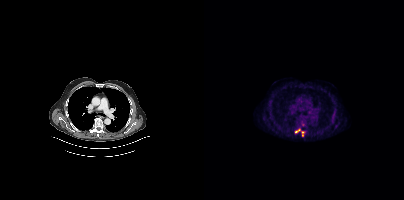
Two-panel axial: CT | PSMA PET, 18F-PSMA tracer. Acquired on Siemens Biograph mCT Flow 20. PET matrix 200×200, 4.1 mm in-plane voxel size.
Coordinates are pixels of the whole 404×200 image, on the PET (right) panel. PSMA-avid tumor lesion bounding boxes:
| # | x0 | y0 | x1 | y1 |
|---|---|---|---|---|
| 1 | 295 | 129 | 304 | 135 |